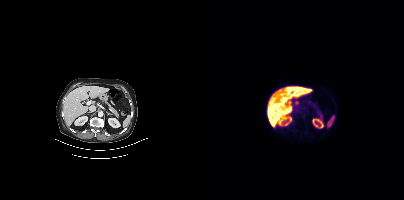
Paired axial CT (left) and PSMA PET (right), [18F]PSMA-1007 tracer. PET matrix 200×200, 4.1 mm in-plane voxel size. This slice has no annotated PSMA-avid lesion.